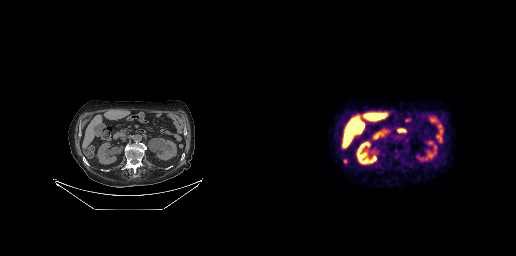
Coordinates are pixels of the whole 516×256 image, on the PET (right) panel. PSMA-avid tumor lesion bounding box (x0,y0,x1,y1): [343,159,347,163].